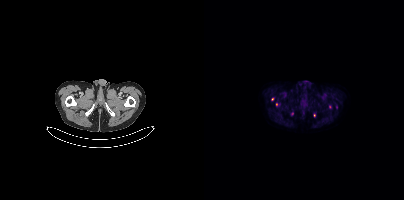
Two-panel axial: CT | PSMA PET, 18F-PSMA tracer. Coordinates are pixels of the whole 404×200 image, on the PET (right) panel. (showing 3 of 4 foci) Small PSMA-avid foci (2 to 4 PET voxels across) near (center x, center y): (272, 99) / (276, 104) / (292, 113).